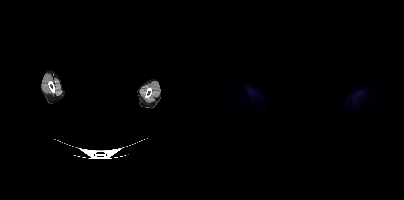
De-identified by setting a box covering the face to black before release.
No tumor lesions annotated on this slice.